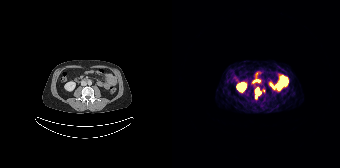
{"modality":"PSMA PET/CT","view":"axial","tracer":"68Ga-PSMA","image_size":[340,168],"boxes_on":"pet_panel","coord_format":"x0,y0,x1,y1","lesion_bboxes":[[255,87,261,98]],"small_foci_centers":[[263,90]]}